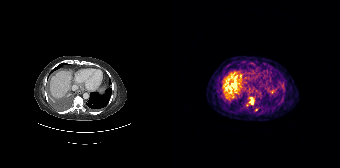
{"modality":"PSMA PET/CT","view":"axial","tracer":"68Ga","image_size":[340,168],"boxes_on":"pet_panel","coord_format":"x0,y0,x1,y1","partial":true,"lesion_bboxes":[[249,97,253,104]],"small_foci_centers":[[256,109],[227,65]]}